modality: PSMA PET/CT | tracer: 18F-PSMA | view: axial | PET matrix: 200×200
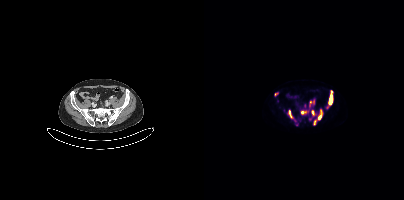
Coordinates are pixels of the whole 404×200 image, on the PET (right) panel. (showing 9 of 11 foci) PSMA-avid tumor lesion bounding boxes (x0,y0,x1,y1): [329,90,332,104], [318,109,322,119], [300,111,305,114], [288,111,293,118], [309,100,314,105], [274,92,278,95]. Small PSMA-avid foci (2 to 4 PET voxels across) near (center x, center y): (314, 122), (312, 112), (294, 120).